- Paired axial CT (left) and PSMA PET (right), [18F]PSMA-1007 tracer
- PET matrix 200×200, 4.1 mm in-plane voxel size
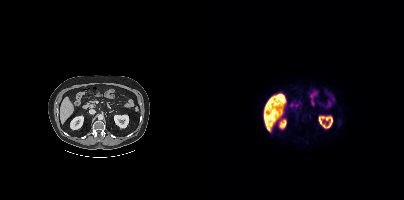
Findings: No tumor lesions annotated on this slice.